The face region was removed for patient privacy by blanking a rectangle over the head. Left: CT. Right: PSMA PET, same axial level, [68Ga]Ga-PSMA-11 tracer.
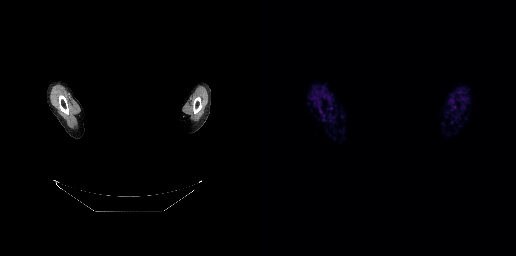
No tumor lesions annotated on this slice.